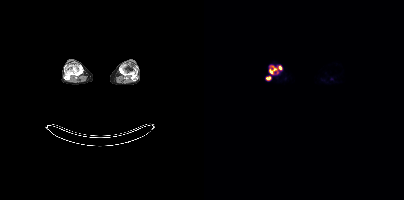
Coordinates are pixels of the whole 404×200 image, on the PET (right) panel. PSMA-avid tumor lesion bounding boxes (x0,y0,x1,y1): [269,66,278,74]; [266,76,270,80]. Small PSMA-avid focus (2 to 4 PET voxels across) near (center x, center y): (280, 67).